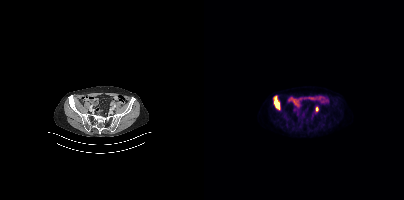
Coordinates are pixels of the whole 404×200 image, on the PET (right) panel. PSMA-avid tumor lesion bounding box (x1, y1, x2, y2): x1=273 y1=96 x2=280 y2=109. Small PSMA-avid focus (2 to 4 PET voxels across) near (center x, center y): (316, 109).